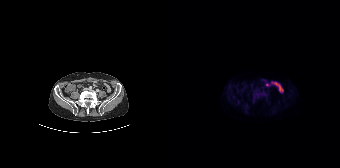
- Left: CT. Right: PSMA PET, same axial level, 18F tracer
- slice 60 of 165
- PET matrix 168×168, 4.1 mm in-plane voxel size
Findings: No tumor lesions annotated on this slice.